Technique: Left: CT. Right: PSMA PET, same axial level, [18F]PSMA-1007 tracer. slice position z = -685 mm. PET matrix 200×200, 4.1 mm in-plane voxel size.
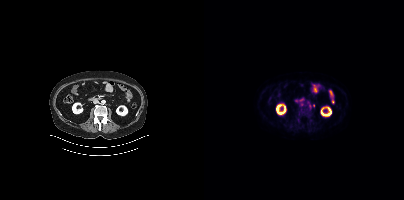
Findings: Only PSMA-avid lesion pieces thinner than 2 PET voxels on this slice (not listed).